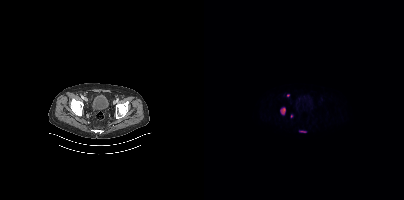
Coordinates are pixels of the whole 404×200 image, on the PET (right) panel. PSMA-avid tumor lesion bounding boxes:
| # | x0 | y0 | x1 | y1 |
|---|---|---|---|---|
| 1 | 280 | 108 | 285 | 114 |
| 2 | 299 | 130 | 306 | 132 |
Small PSMA-avid foci (2 to 4 PET voxels across) near (center x, center y): (288, 95); (291, 116).
Two-panel axial: CT | PSMA PET, 18F tracer. Slice position z = -954 mm. PET matrix 200×200, 4.1 mm in-plane voxel size.